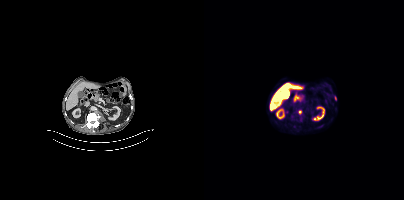
Paired axial CT (left) and PSMA PET (right), 18F tracer. Coordinates are pixels of the whole 404×200 image, on the PET (right) panel. Small PSMA-avid foci (2 to 4 PET voxels across) near (center x, center y): (300, 111) / (335, 97).